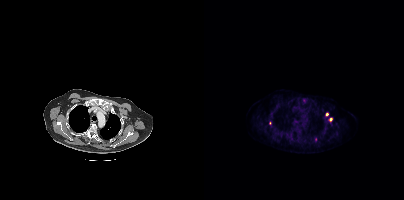
Paired axial CT (left) and PSMA PET (right), 18F tracer. Slice position z = -438 mm. PET matrix 200×200, 4.1 mm in-plane voxel size. Only PSMA-avid lesion pieces thinner than 2 PET voxels on this slice (not listed).